- Left: CT. Right: PSMA PET, same axial level, 68Ga-PSMA tracer
- acquired on Siemens Biograph 64-4R TruePoint
- slice position z = -953 mm
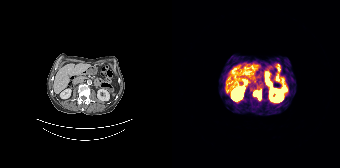
Findings: Coordinates are pixels of the whole 340×168 image, on the PET (right) panel. PSMA-avid tumor lesion bounding box (x1, y1, x2, y2): x1=253 y1=91 x2=261 y2=99.